Technique: Paired axial CT (left) and PSMA PET (right), 18F-PSMA tracer. acquired on GE Discovery 690.
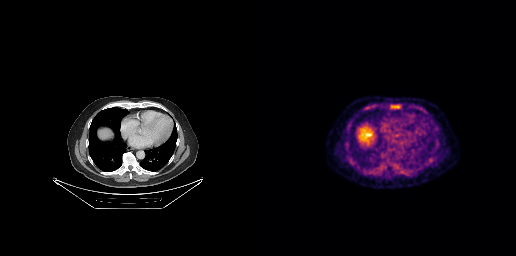
Findings: Only PSMA-avid lesion pieces thinner than 2 PET voxels on this slice (not listed).